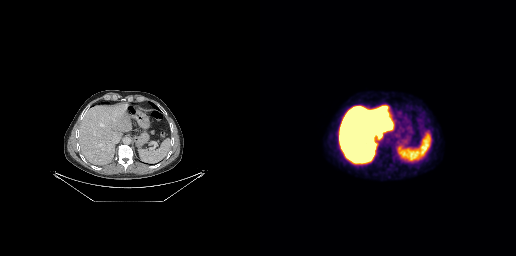
{"modality":"PSMA PET/CT","view":"axial","tracer":"18F","image_size":[516,256],"boxes_on":"pet_panel","coord_format":"x0,y0,x1,y1","psma_avid_lesions":false}